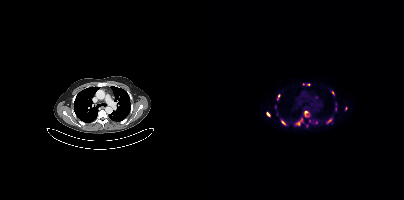
modality: PSMA PET/CT | tracer: 18F | view: axial | PET matrix: 200×200
Coordinates are pixels of the whole 404×200 image, on the PET (right) panel. (showing 14 of 19 foci) PSMA-avid tumor lesion bounding boxes (x0, y0)-(x1, y1): (327, 118)-(331, 123) | (295, 122)-(299, 125) | (304, 111)-(307, 116) | (281, 120)-(285, 124) | (267, 112)-(269, 116). Small PSMA-avid foci (2 to 4 PET voxels across) near (center x, center y): (346, 108) | (335, 108) | (308, 84) | (301, 119) | (309, 120) | (316, 122) | (303, 83) | (332, 92) | (278, 95).